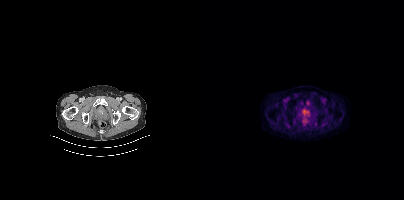
Two-panel axial: CT | PSMA PET, 18F-PSMA tracer. Acquired on Siemens Biograph mCT Flow 20. Coordinates are pixels of the whole 404×200 image, on the PET (right) panel. PSMA-avid tumor lesion bounding box (x0,y0,x1,y1): [303,110,309,114].